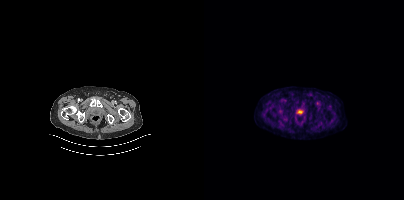
This slice has no annotated PSMA-avid lesion.